Technique: Paired axial CT (left) and PSMA PET (right), [18F]PSMA-1007 tracer. acquired on Siemens Biograph mCT Flow 20. slice position z = -1462 mm. PET matrix 200×200, 4.1 mm in-plane voxel size.
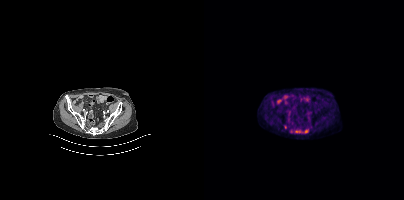
Findings: Coordinates are pixels of the whole 404×200 image, on the PET (right) panel. Small PSMA-avid focus (2 to 4 PET voxels across) near (center x, center y): (285, 127).